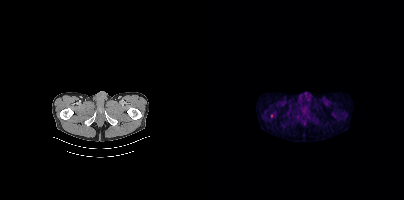
- Two-panel axial: CT | PSMA PET, 18F tracer
Findings: Coordinates are pixels of the whole 404×200 image, on the PET (right) panel. Small PSMA-avid focus (2 to 4 PET voxels across) near (center x, center y): (271, 115).